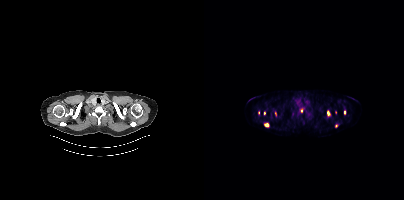
{"modality":"PSMA PET/CT","view":"axial","tracer":"[18F]PSMA-1007","image_size":[404,200],"boxes_on":"pet_panel","coord_format":"x0,y0,x1,y1","partial":true,"lesion_bboxes":[[327,110,330,116],[264,123,268,126]],"small_foci_centers":[[344,112],[264,113],[301,110]]}